Two-panel axial: CT | PSMA PET, 18F tracer. PET matrix 200×200, 4.1 mm in-plane voxel size.
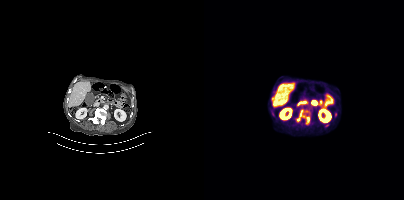
Coordinates are pixels of the whole 404×200 image, on the PET (right) panel. PSMA-avid tumor lesion bounding box (x0,y0,x1,y1): [295,117,309,125]. Small PSMA-avid focus (2 to 4 PET voxels across) near (center x, center y): (335, 114).